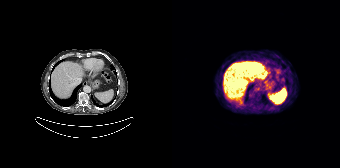
Findings: Coordinates are pixels of the whole 340×168 image, on the PET (right) panel. (showing 4 of 6 foci) PSMA-avid tumor lesion bounding boxes (x0,y0,x1,y1): [237,62,252,69], [234,78,244,87], [255,68,265,78], [255,63,260,65].
- Left: CT. Right: PSMA PET, same axial level, 68Ga tracer
- acquired on Siemens Biograph 64-4R TruePoint
- slice position z = -376 mm